Left: CT. Right: PSMA PET, same axial level, [18F]PSMA-1007 tracer. Acquired on GE Discovery 690. Slice 90 of 299. PET matrix 256×256, 2.7 mm in-plane voxel size.
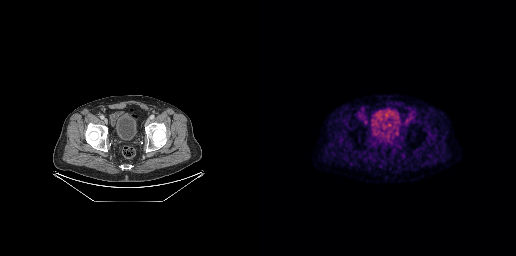
No tumor lesions annotated on this slice.